Left: CT. Right: PSMA PET, same axial level, [18F]PSMA-1007 tracer. Slice position z = -770 mm. PET matrix 200×200, 4.1 mm in-plane voxel size.
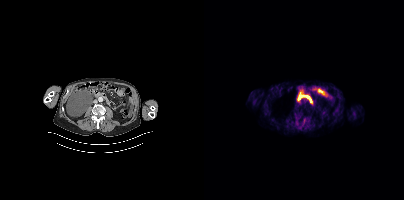
Only PSMA-avid lesion pieces thinner than 2 PET voxels on this slice (not listed).